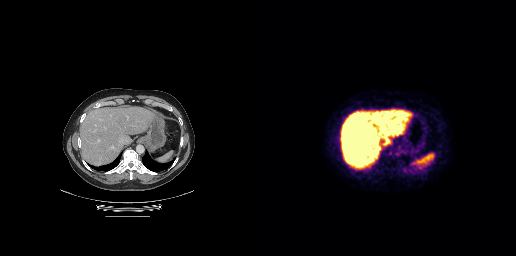
- Two-panel axial: CT | PSMA PET, [18F]PSMA-1007 tracer
- acquired on GE Discovery 690
- slice 152 of 263
Findings: No PSMA-avid tumor lesions on this slice.